modality: PSMA PET/CT | tracer: 68Ga-PSMA | view: axial | PET matrix: 256×256
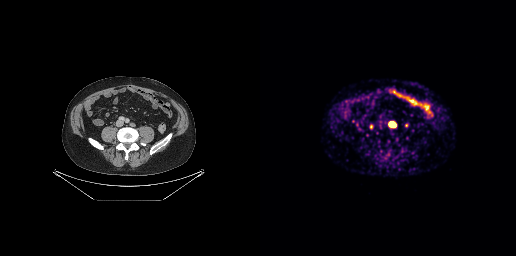
Coordinates are pixels of the whole 516×256 image, on the PET (right) panel. PSMA-avid tumor lesion bounding box (x1, y1, x2, y2): x1=388 y1=121 x2=396 y2=127.